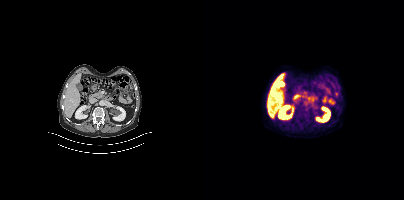
Paired axial CT (left) and PSMA PET (right), 18F-PSMA tracer. Acquired on Siemens Biograph mCT Flow 20. Slice position z = -540 mm. PET matrix 200×200, 4.1 mm in-plane voxel size. Negative for PSMA-avid disease on this slice.